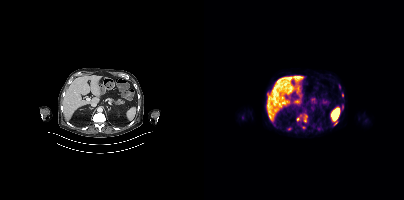
Technique: Left: CT. Right: PSMA PET, same axial level, 18F tracer.
Findings: Coordinates are pixels of the whole 404×200 image, on the PET (right) panel. Small PSMA-avid foci (2 to 4 PET voxels across) near (center x, center y): (303, 127) (289, 129) (342, 94) (342, 106) (305, 119) (335, 124) (298, 119) (318, 128).